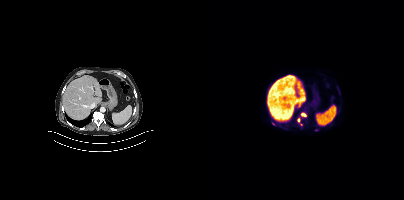
Two-panel axial: CT | PSMA PET, [18F]PSMA-1007 tracer. PET matrix 200×200, 4.1 mm in-plane voxel size. Coordinates are pixels of the whole 404×200 image, on the PET (right) panel. (showing 4 of 5 foci) PSMA-avid tumor lesion bounding boxes (x0, y0)-(x1, y1): (301, 112)-(306, 116) | (297, 118)-(300, 122). Small PSMA-avid foci (2 to 4 PET voxels across) near (center x, center y): (273, 124) | (301, 124).